modality: PSMA PET/CT | tracer: [18F]PSMA-1007 | view: axial
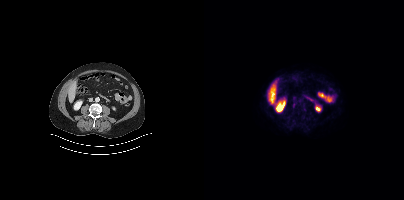
No tumor lesions annotated on this slice.